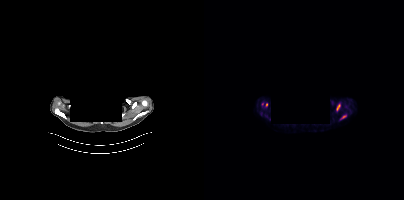
Two-panel axial: CT | PSMA PET, [18F]PSMA-1007 tracer. Acquired on Siemens Biograph mCT Flow 20. Slice position z = -902 mm. PET matrix 200×200, 4.1 mm in-plane voxel size. The face region was removed for patient privacy by blanking a rectangle over the head.
Coordinates are pixels of the whole 404×200 image, on the PET (right) panel. PSMA-avid tumor lesion bounding boxes (partial; 2 more foci not listed):
| # | x0 | y0 | x1 | y1 |
|---|---|---|---|---|
| 1 | 340 | 115 | 346 | 119 |
Small PSMA-avid foci (2 to 4 PET voxels across) near (center x, center y): (266, 104); (337, 108).